Technique: Paired axial CT (left) and PSMA PET (right), [68Ga]Ga-PSMA-11 tracer.
Note: Head region blanked for anonymization (face removed).
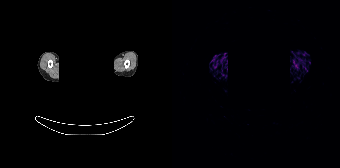
Findings: No PSMA-avid tumor lesions on this slice.